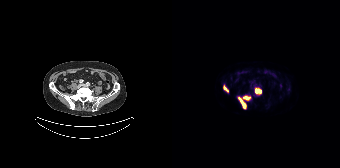
{"modality":"PSMA PET/CT","view":"axial","tracer":"18F-PSMA","image_size":[340,168],"boxes_on":"pet_panel","coord_format":"x0,y0,x1,y1","lesion_bboxes":[[238,95,251,109],[255,87,261,94],[223,85,228,92]]}